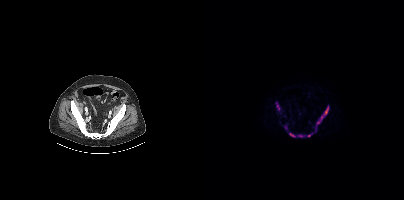
{"modality":"PSMA PET/CT","view":"axial","tracer":"18F-PSMA","image_size":[404,200],"boxes_on":"pet_panel","coord_format":"x0,y0,x1,y1","lesion_bboxes":[[315,105,329,132],[289,132,313,137],[276,102,280,110]],"small_foci_centers":[[285,127]]}